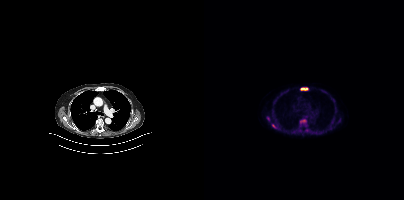
Coordinates are pixels of the whole 404×200 image, on the PET (right) panel. PSMA-avid tumor lesion bounding boxes:
| # | x0 | y0 | x1 | y1 |
|---|---|---|---|---|
| 1 | 300 | 119 | 306 | 123 |
| 2 | 300 | 88 | 307 | 90 |
Small PSMA-avid foci (2 to 4 PET voxels across) near (center x, center y): (273, 125); (272, 116); (268, 118).
Paired axial CT (left) and PSMA PET (right), 18F-PSMA tracer. Slice position z = -1091 mm. PET matrix 200×200, 4.1 mm in-plane voxel size.